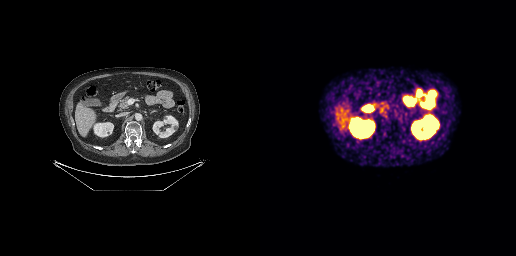
{"modality":"PSMA PET/CT","view":"axial","tracer":"68Ga","image_size":[516,256],"boxes_on":"pet_panel","coord_format":"x0,y0,x1,y1","psma_avid_lesions":false}